Left: CT. Right: PSMA PET, same axial level, [18F]PSMA-1007 tracer. PET matrix 168×168, 4.1 mm in-plane voxel size.
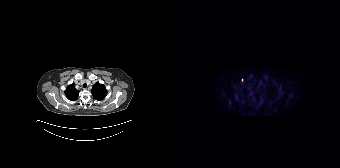
Coordinates are pixels of the whole 340×168 image, on the PET (right) panel. (showing 1 of 3 foci) Small PSMA-avid focus (2 to 4 PET voxels across) near (center x, center y): (242, 80).